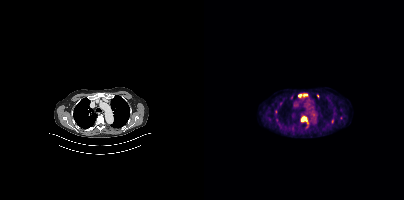
{"modality":"PSMA PET/CT","view":"axial","tracer":"18F","image_size":[404,200],"boxes_on":"pet_panel","coord_format":"x0,y0,x1,y1","lesion_bboxes":[[301,116,307,121],[298,94,307,97]],"small_foci_centers":[[332,120],[317,96]]}